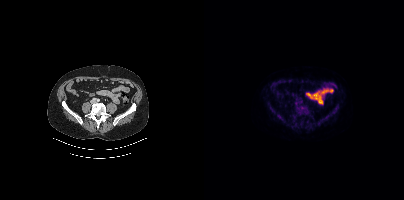
Coordinates are pixels of the whole 404×200 image, on the PET (right) panel. PSMA-avid tumor lesion bounding boxes (x0, y0)-(x1, y1): (295, 101)-(306, 115); (266, 100)-(275, 112); (320, 115)-(328, 122); (332, 108)-(336, 113); (293, 117)-(296, 121). Small PSMA-avid focus (2 to 4 PET voxels across) near (center x, center y): (282, 118).